- Paired axial CT (left) and PSMA PET (right), 18F tracer
- slice 264 of 413
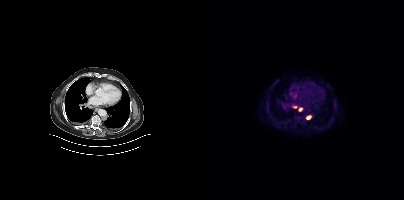
Findings: Coordinates are pixels of the whole 404×200 image, on the PET (right) panel. (showing 2 of 3 foci) Small PSMA-avid foci (2 to 4 PET voxels across) near (center x, center y): (308, 117); (300, 109).